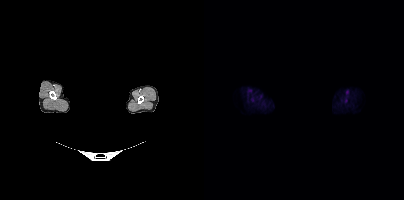
Technique: Paired axial CT (left) and PSMA PET (right), 18F tracer. acquired on Siemens Biograph mCT Flow 20. slice position z = -801 mm.
Note: Facial anatomy redacted by setting a rectangular region of the head to black.
Findings: No PSMA-avid tumor lesions on this slice.